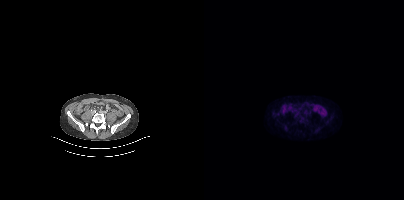
modality: PSMA PET/CT | tracer: [18F]PSMA-1007 | view: axial | PET matrix: 200×200
Negative for PSMA-avid disease on this slice.